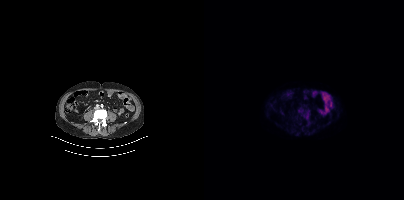
No PSMA-avid tumor lesions on this slice. Paired axial CT (left) and PSMA PET (right), 18F tracer. Slice position z = -692 mm. PET matrix 200×200, 4.1 mm in-plane voxel size.